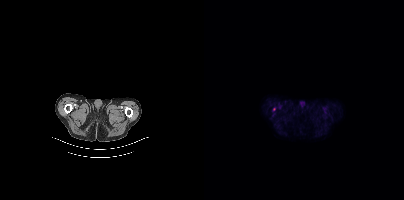
Only PSMA-avid lesion pieces thinner than 2 PET voxels on this slice (not listed).